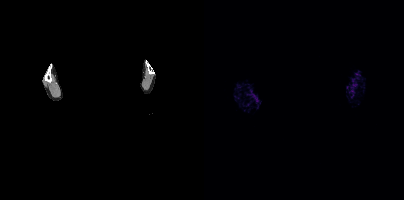
Head region blanked for anonymization (face removed).
Negative for PSMA-avid disease on this slice.